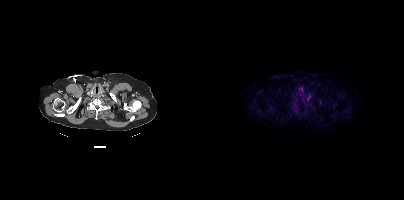
Left: CT. Right: PSMA PET, same axial level, 18F tracer. Acquired on Siemens Biograph mCT Flow 20. Slice position z = -143 mm. Coordinates are pixels of the whole 404×200 image, on the PET (right) panel. Small PSMA-avid foci (2 to 4 PET voxels across) near (center x, center y): (321, 119) | (295, 104).